Two-panel axial: CT | PSMA PET, 18F tracer.
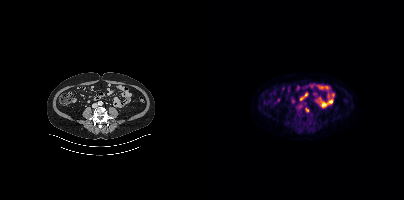
Coordinates are pixels of the whole 404×200 image, on the PET (right) panel. Small PSMA-avid focus (2 to 4 PET voxels across) near (center x, center y): (307, 109).